Left: CT. Right: PSMA PET, same axial level, [68Ga]Ga-PSMA-11 tracer. PET matrix 168×168, 4.1 mm in-plane voxel size.
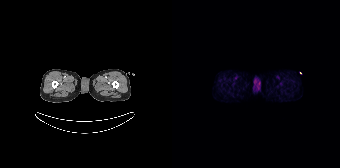
Negative for PSMA-avid disease on this slice.